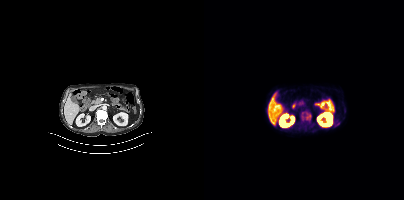
Paired axial CT (left) and PSMA PET (right), 18F-PSMA tracer. Slice 182 of 401. PET matrix 200×200, 4.1 mm in-plane voxel size.
Coordinates are pixels of the whole 404×200 image, on the PET (right) panel. PSMA-avid tumor lesion bounding boxes:
| # | x0 | y0 | x1 | y1 |
|---|---|---|---|---|
| 1 | 306 | 114 | 311 | 119 |
| 2 | 302 | 113 | 304 | 119 |
Small PSMA-avid focus (2 to 4 PET voxels across) near (center x, center y): (344, 111).